modality: PSMA PET/CT | tracer: [18F]PSMA-1007 | view: axial | PET matrix: 256×256
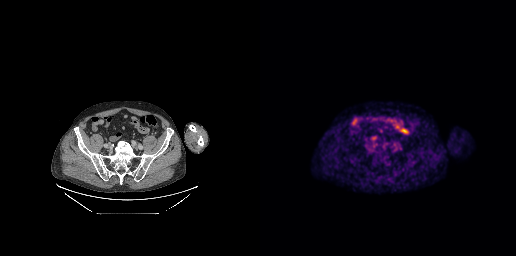
Coordinates are pixels of the whole 516×256 image, on the PET (right) panel. Small PSMA-avid focus (2 to 4 PET voxels across) near (center x, center y): (374, 145).